modality: PSMA PET/CT | tracer: [18F]PSMA-1007 | view: axial
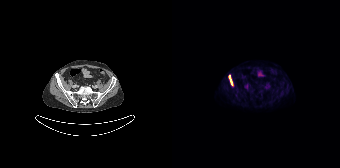
Coordinates are pixels of the whole 340×168 image, on the PET (right) panel. PSMA-avid tumor lesion bounding box (x0,y0,x1,y1): [228,75,233,86].